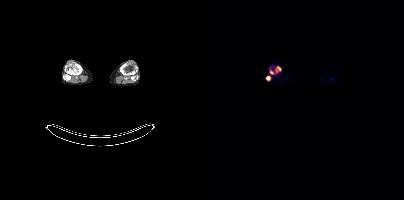
Findings: Coordinates are pixels of the whole 404×200 image, on the PET (right) panel. PSMA-avid tumor lesion bounding boxes (x0, y0)-(x1, y1): (276, 67)-(280, 73) | (266, 76)-(270, 80). Small PSMA-avid focus (2 to 4 PET voxels across) near (center x, center y): (271, 72).
- Paired axial CT (left) and PSMA PET (right), [18F]PSMA-1007 tracer
- acquired on Siemens Biograph mCT Flow 20